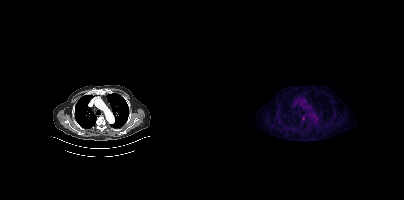
Coordinates are pixels of the whole 404×200 image, on the PET (right) panel. PSMA-avid tumor lesion bounding box (x1, y1, x2, y2): x1=302 y1=116 x2=304 y2=120.